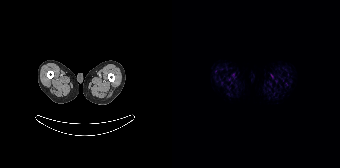
Two-panel axial: CT | PSMA PET, 18F-PSMA tracer. PET matrix 168×168, 4.1 mm in-plane voxel size. Negative for PSMA-avid disease on this slice.